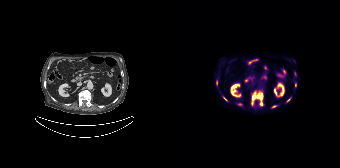
Coordinates are pixels of the whole 340×168 image, on the PET (right) panel. (showing 7 of 8 foci) PSMA-avid tumor lesion bounding boxes (x1, y1, x2, y2): x1=251 y1=91 x2=263 y2=105 | x1=223 y1=96 x2=227 y2=101 | x1=272 y1=105 x2=276 y2=107. Small PSMA-avid foci (2 to 4 PET voxels across) near (center x, center y): (295, 84) | (239, 104) | (288, 100) | (216, 82).